Two-panel axial: CT | PSMA PET, 18F tracer. PET matrix 168×168, 4.1 mm in-plane voxel size.
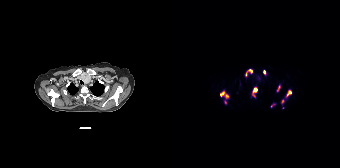
Coordinates are pixels of the whole 340×168 image, on the PET (right) panel. PSMA-avid tumor lesion bounding boxes (x0,y0,x1,y1): [220,90,229,103], [252,87,257,97], [245,69,252,76], [286,90,291,97], [263,70,266,75], [277,85,280,91], [281,100,283,104], [271,104,275,107]. Small PSMA-avid focus (2 to 4 PET voxels across) near (center x, center y): (282, 107).